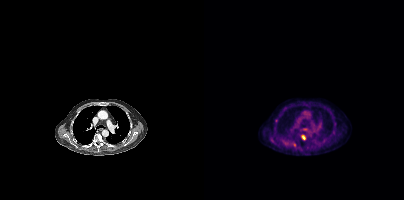
modality: PSMA PET/CT | tracer: 18F | view: axial
Coordinates are pixels of the whole 404×200 image, on the PET (right) panel. PSMA-avid tumor lesion bounding box (x1, y1, x2, y2): x1=301 y1=135 x2=305 y2=139. Small PSMA-avid foci (2 to 4 PET voxels across) near (center x, center y): (294, 144) / (276, 120).